Technique: Paired axial CT (left) and PSMA PET (right), 18F-PSMA tracer. acquired on Siemens Biograph mCT Flow 20. slice position z = -879 mm.
Note: The face region was removed for patient privacy by blanking a rectangle over the head.
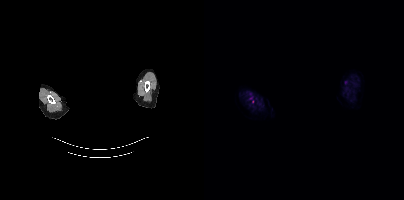
Findings: Negative for PSMA-avid disease on this slice.